- Two-panel axial: CT | PSMA PET, 18F tracer
- acquired on Siemens Biograph mCT Flow 20
- slice position z = -1377 mm
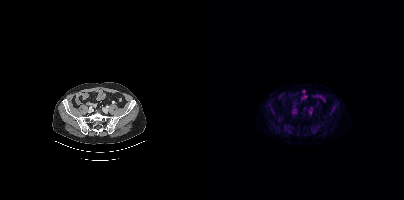
Findings: Negative for PSMA-avid disease on this slice.